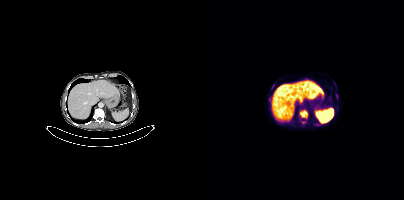
Coordinates are pixels of the whole 404×200 image, on the PET (right) panel. (showing 1 of 3 foci) PSMA-avid tumor lesion bounding box (x0, y0)-(x1, y1): (300, 110)-(307, 118).